Two-panel axial: CT | PSMA PET, [18F]PSMA-1007 tracer. Slice position z = -358 mm. The head region is masked for de-identification.
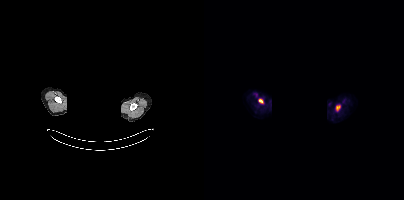
Coordinates are pixels of the whole 404×200 image, on the PET (right) panel. PSMA-avid tumor lesion bounding boxes (x0, y0)-(x1, y1): (336, 105)-(340, 110) | (259, 99)-(263, 103).